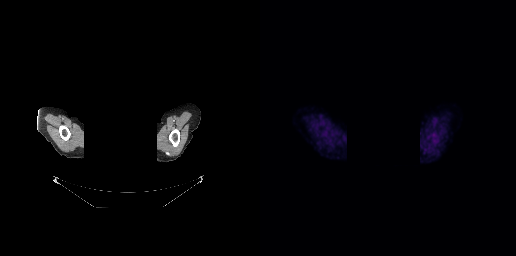
Negative for PSMA-avid disease on this slice.
Head region blanked for anonymization (face removed).